Privacy masking over the head, with the pixels inside a rectangle set to black. Paired axial CT (left) and PSMA PET (right), 18F tracer. Acquired on Siemens Biograph mCT Flow 20. PET matrix 200×200, 4.1 mm in-plane voxel size.
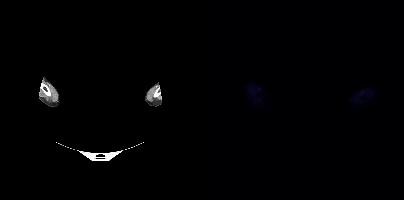
This slice has no annotated PSMA-avid lesion.